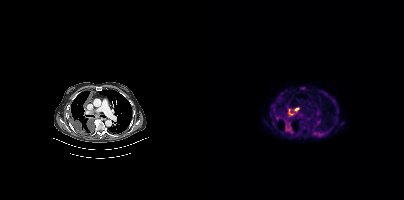
Coordinates are pixels of the whole 404×200 image, on the PET (right) panel. PSMA-avid tumor lesion bounding boxes:
| # | x0 | y0 | x1 | y1 |
|---|---|---|---|---|
| 1 | 285 | 121 | 293 | 133 |
| 2 | 288 | 109 | 294 | 115 |
| 3 | 300 | 87 | 305 | 89 |
| 4 | 295 | 108 | 299 | 110 |
Small PSMA-avid focus (2 to 4 PET voxels across) near (center x, center y): (304, 127).
Two-panel axial: CT | PSMA PET, 18F-PSMA tracer. Slice position z = -1106 mm.